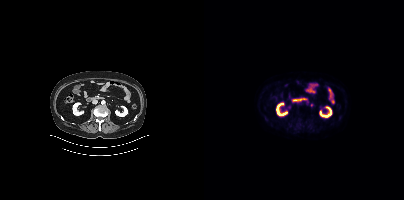
Two-panel axial: CT | PSMA PET, 18F-PSMA tracer. Slice position z = -671 mm. PET matrix 200×200, 4.1 mm in-plane voxel size. Only PSMA-avid lesion pieces thinner than 2 PET voxels on this slice (not listed).